Left: CT. Right: PSMA PET, same axial level, 18F tracer. Acquired on Siemens Biograph mCT Flow 20. PET matrix 200×200, 4.1 mm in-plane voxel size.
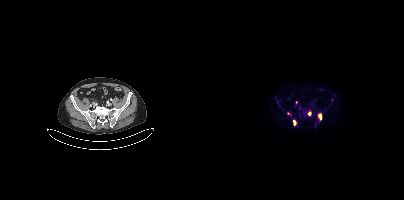
Coordinates are pixels of the whole 404×200 image, on the PET (right) panel. (showing 4 of 5 foci) PSMA-avid tumor lesion bounding boxes (x1, y1, x2, y2): x1=318 y1=114 x2=322 y2=120; x1=293 y1=120 x2=296 y2=125. Small PSMA-avid foci (2 to 4 PET voxels across) near (center x, center y): (309, 113); (279, 105).